Technique: Two-panel axial: CT | PSMA PET, 18F-PSMA tracer. acquired on Siemens Biograph mCT Flow 20.
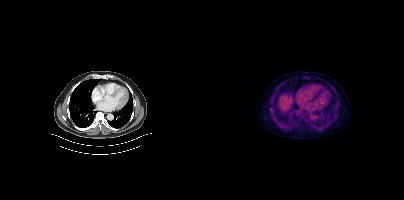
Findings: Coordinates are pixels of the whole 404×200 image, on the PET (right) panel. Small PSMA-avid focus (2 to 4 PET voxels across) near (center x, center y): (271, 109).